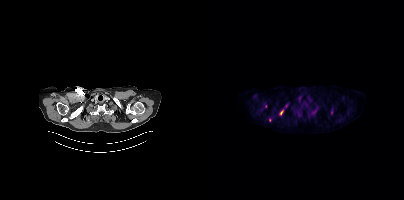
Coordinates are pixels of the whole 404×200 image, on the PET (right) panel. (showing 4 of 5 foci) PSMA-avid tumor lesion bounding box (x0, y0)-(x1, y1): (279, 111)-(283, 115). Small PSMA-avid foci (2 to 4 PET voxels across) near (center x, center y): (269, 120) / (265, 106) / (331, 112).
modality: PSMA PET/CT | tracer: [18F]PSMA-1007 | view: axial | PET matrix: 200×200